- Paired axial CT (left) and PSMA PET (right), 18F-PSMA tracer
- PET matrix 200×200, 4.1 mm in-plane voxel size
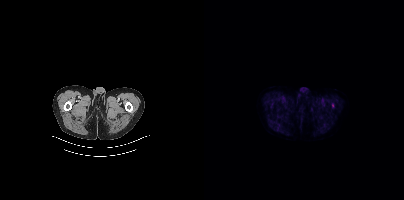
Findings: Negative for PSMA-avid disease on this slice.